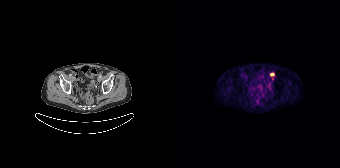
- Paired axial CT (left) and PSMA PET (right), 68Ga-PSMA tracer
- acquired on Siemens Biograph 64-4R TruePoint
- slice 38 of 165
- PET matrix 168×168, 4.1 mm in-plane voxel size
Findings: Coordinates are pixels of the whole 340×168 image, on the PET (right) panel. Small PSMA-avid focus (2 to 4 PET voxels across) near (center x, center y): (272, 74).